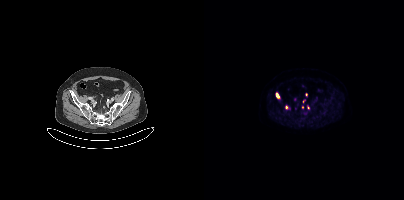
- Two-panel axial: CT | PSMA PET, 18F-PSMA tracer
- slice position z = -855 mm
Findings: Coordinates are pixels of the whole 404×200 image, on the PET (right) panel. (showing 1 of 5 foci) Small PSMA-avid focus (2 to 4 PET voxels across) near (center x, center y): (277, 95).